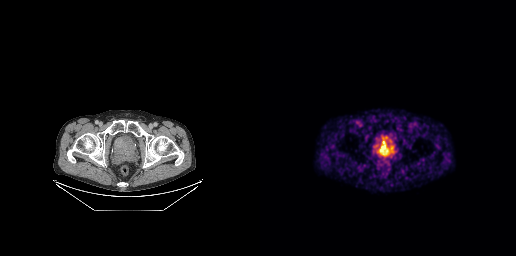
Coordinates are pixels of the whole 516×256 image, on the PET (right) panel. PSMA-avid tumor lesion bounding box (x0,y0,x1,y1): [380,145,385,151]. Small PSMA-avid focus (2 to 4 PET voxels across) near (center x, center y): (386, 150).